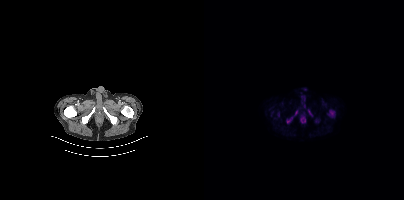
Coordinates are pixels of the whole 404×200 image, on the PET (right) panel. (showing 5 of 6 foci) PSMA-avid tumor lesion bounding boxes (x0, y0)-(x1, y1): (328, 110)-(335, 117) | (286, 117)-(292, 123) | (294, 110)-(297, 115). Small PSMA-avid foci (2 to 4 PET voxels across) near (center x, center y): (310, 114) | (278, 115).